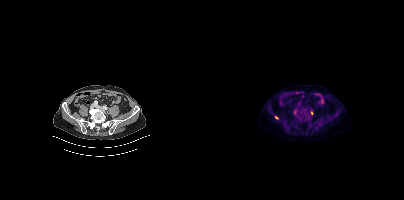
Findings: Coordinates are pixels of the whole 404×200 image, on the PET (right) panel. PSMA-avid tumor lesion bounding box (x0,y0,x1,y1): [293,110,297,115]. Small PSMA-avid foci (2 to 4 PET voxels across) near (center x, center y): (312, 112); (276, 117).
- Left: CT. Right: PSMA PET, same axial level, [18F]PSMA-1007 tracer
- acquired on Siemens Biograph mCT Flow 20